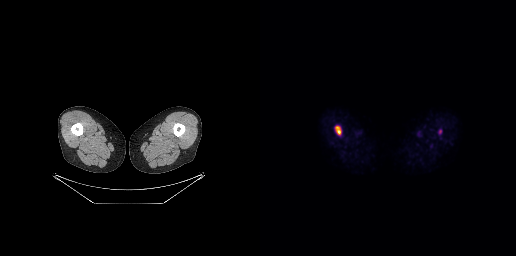
Coordinates are pixels of the whole 516×256 image, on the PET (right) panel. PSMA-avid tumor lesion bounding box (x1, y1, x2, y2): x1=335 y1=126 x2=340 y2=134.